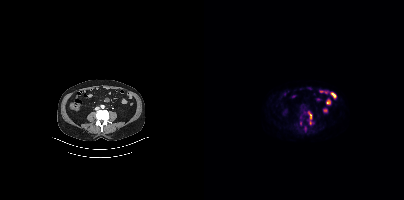
Left: CT. Right: PSMA PET, same axial level, 18F tracer. Acquired on Siemens Biograph mCT Flow 20.
Coordinates are pixels of the whole 404×200 image, on the PET (right) panel. PSMA-avid tumor lesion bounding boxes (partial; 1 more focus not listed):
| # | x0 | y0 | x1 | y1 |
|---|---|---|---|---|
| 1 | 310 | 114 | 311 | 118 |